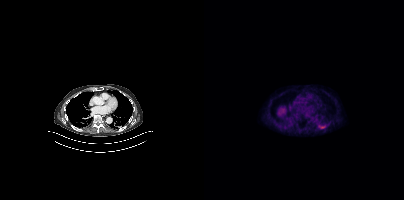
Coordinates are pixels of the whole 404×200 image, on the PET (right) panel. PSMA-avid tumor lesion bounding box (x0,y0,x1,y1): [319,125,325,128].